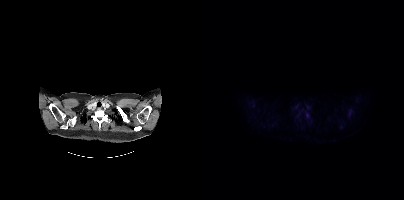
{"modality":"PSMA PET/CT","view":"axial","tracer":"18F","image_size":[404,200],"boxes_on":"pet_panel","coord_format":"x0,y0,x1,y1","lesion_bboxes":[],"small_foci_centers":[[307,114]]}